- Paired axial CT (left) and PSMA PET (right), 18F tracer
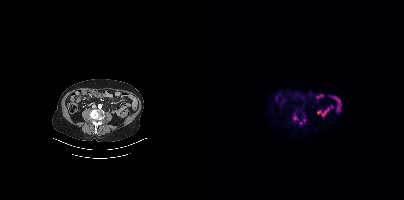
Findings: Coordinates are pixels of the whole 404×200 image, on the PET (right) panel. PSMA-avid tumor lesion bounding box (x1, y1, x2, y2): x1=293 y1=113 x2=297 y2=120. Small PSMA-avid foci (2 to 4 PET voxels across) near (center x, center y): (300, 123) | (304, 120).